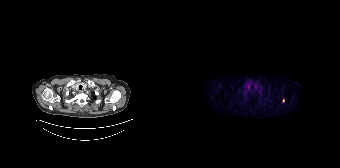
{"modality":"PSMA PET/CT","view":"axial","tracer":"[18F]PSMA-1007","image_size":[340,168],"boxes_on":"pet_panel","coord_format":"x0,y0,x1,y1","lesion_bboxes":[],"small_foci_centers":[[283,100]]}